- Left: CT. Right: PSMA PET, same axial level, 18F tracer
- acquired on Siemens Biograph mCT Flow 20
- slice position z = -576 mm
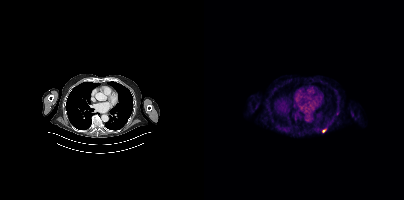
Findings: Coordinates are pixels of the whole 404×200 image, on the PET (right) panel. Small PSMA-avid focus (2 to 4 PET voxels across) near (center x, center y): (323, 131).